Left: CT. Right: PSMA PET, same axial level, 18F tracer. Acquired on Siemens Biograph mCT Flow 20.
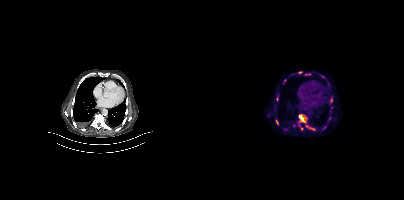
Coordinates are pixels of the whole 404×200 image, on the PET (right) panel. PSMA-avid tumor lesion bounding boxes:
| # | x0 | y0 | x1 | y1 |
|---|---|---|---|---|
| 1 | 298 | 114 | 316 | 130 |
| 2 | 305 | 73 | 310 | 75 |
| 3 | 275 | 119 | 278 | 124 |
| 4 | 298 | 71 | 302 | 73 |
| 5 | 330 | 98 | 332 | 102 |
Small PSMA-avid foci (2 to 4 PET voxels across) near (center x, center y): (302, 128); (284, 81); (277, 99); (329, 118); (324, 127).